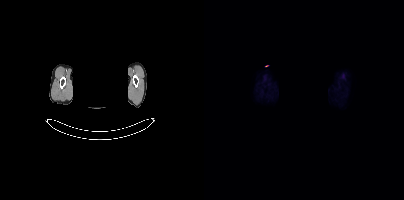
An anonymization step blacked out a rectangle over the head in this scan. Left: CT. Right: PSMA PET, same axial level, 18F-PSMA tracer. PET matrix 200×200, 4.1 mm in-plane voxel size. No tumor lesions annotated on this slice.